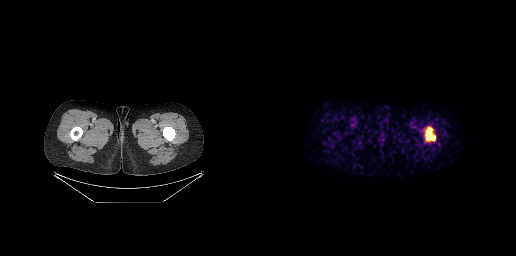
{"modality":"PSMA PET/CT","view":"axial","tracer":"[68Ga]Ga-PSMA-11","image_size":[516,256],"boxes_on":"pet_panel","coord_format":"x0,y0,x1,y1","lesion_bboxes":[[425,127,435,140]]}